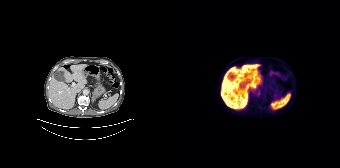
{"modality":"PSMA PET/CT","view":"axial","tracer":"18F","image_size":[340,168],"boxes_on":"pet_panel","coord_format":"x0,y0,x1,y1","psma_avid_lesions":false}